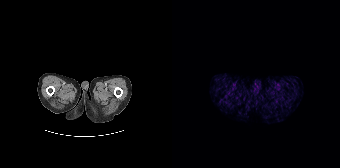
No tumor lesions annotated on this slice.